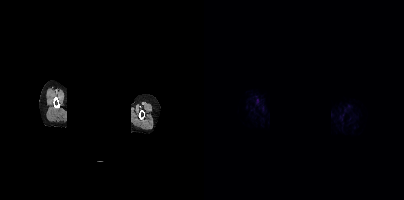
Any black rectangle over the head is a privacy mask, not anatomy.
No PSMA-avid tumor lesions on this slice.